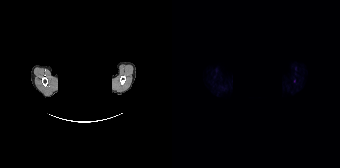
Findings: Coordinates are pixels of the whole 340×168 image, on the PET (right) panel. Small PSMA-avid focus (2 to 4 PET voxels across) near (center x, center y): (294, 80).
- Paired axial CT (left) and PSMA PET (right), 18F tracer
- slice position z = 1998 mm
- PET matrix 168×168, 4.1 mm in-plane voxel size
- a rectangular block over the head has been blanked out for de-identification